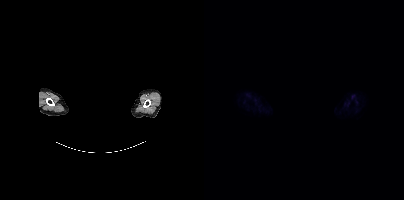
A rectangle over the head was blacked out to remove identifiable facial features. Paired axial CT (left) and PSMA PET (right), 18F-PSMA tracer. Slice 388 of 417. PET matrix 200×200, 4.1 mm in-plane voxel size. This slice has no annotated PSMA-avid lesion.